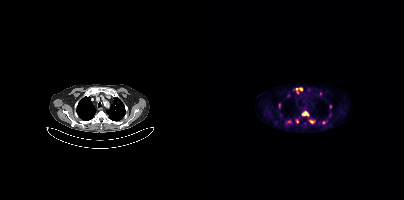
{"modality":"PSMA PET/CT","view":"axial","tracer":"18F-PSMA","image_size":[404,200],"boxes_on":"pet_panel","coord_format":"x0,y0,x1,y1","lesion_bboxes":[[302,111,308,116],[296,88,302,93],[310,120,314,123]],"small_foci_centers":[[287,121],[323,122],[279,105],[297,121],[320,93],[330,106]]}